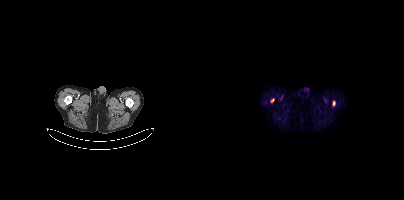
Coordinates are pixels of the whole 404×200 image, on the PET (right) panel. PSMA-avid tumor lesion bounding boxes:
| # | x0 | y0 | x1 | y1 |
|---|---|---|---|---|
| 1 | 270 | 98 | 274 | 102 |
| 2 | 333 | 101 | 335 | 105 |
Left: CT. Right: PSMA PET, same axial level, 18F-PSMA tracer.